Paired axial CT (left) and PSMA PET (right), 18F-PSMA tracer.
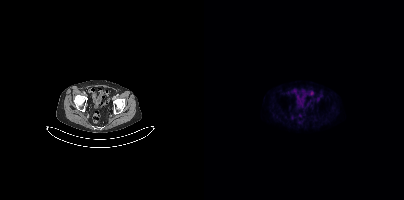
No tumor lesions annotated on this slice.